Left: CT. Right: PSMA PET, same axial level, [18F]PSMA-1007 tracer. Slice 41 of 354. PET matrix 200×200, 4.1 mm in-plane voxel size.
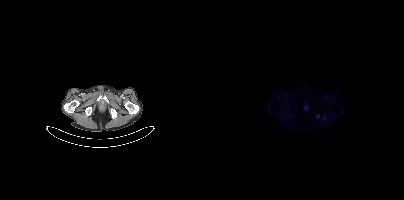
Only PSMA-avid lesion pieces thinner than 2 PET voxels on this slice (not listed).